Technique: Left: CT. Right: PSMA PET, same axial level, 18F tracer. acquired on Siemens Biograph mCT Flow 20.
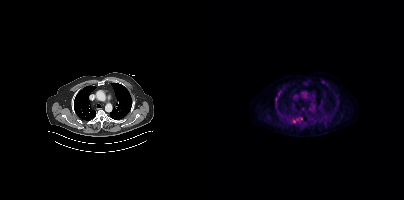
Findings: Coordinates are pixels of the whole 404×200 image, on the PET (right) panel. PSMA-avid tumor lesion bounding box (x0,y0,x1,y1): [293,119,298,122]. Small PSMA-avid foci (2 to 4 PET voxels across) near (center x, center y): (300, 118), (276, 98).